Technique: Two-panel axial: CT | PSMA PET, [18F]PSMA-1007 tracer. acquired on Siemens Biograph mCT Flow 20. slice position z = -1105 mm. PET matrix 200×200, 4.1 mm in-plane voxel size.
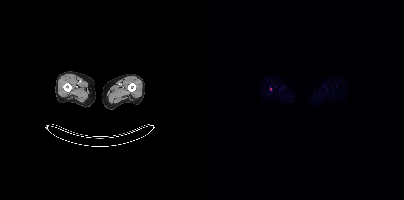
Findings: Coordinates are pixels of the whole 404×200 image, on the PET (right) panel. Small PSMA-avid focus (2 to 4 PET voxels across) near (center x, center y): (270, 88).